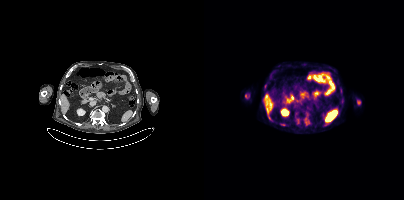
{"modality":"PSMA PET/CT","view":"axial","tracer":"[18F]PSMA-1007","image_size":[404,200],"boxes_on":"pet_panel","coord_format":"x0,y0,x1,y1","lesion_bboxes":[[281,123,285,125],[245,94,249,98]]}